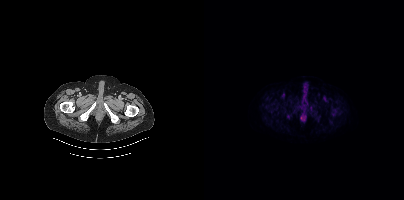
Coordinates are pixels of the whole 404×200 image, on the PET (right) panel. PSMA-avid tumor lesion bounding boxes (x1, y1, x2, y2): x1=295 y1=105 x2=299 y2=109 / x1=287 y1=114 x2=291 y2=118. Small PSMA-avid focus (2 to 4 PET voxels across) near (center x, center y): (335, 113).